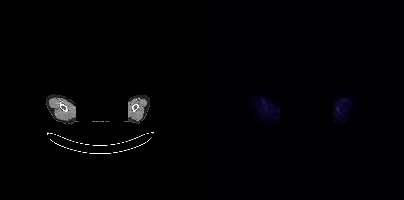
- head region blanked for anonymization (face removed)
- Paired axial CT (left) and PSMA PET (right), [18F]PSMA-1007 tracer
- PET matrix 200×200, 4.1 mm in-plane voxel size
Findings: Coordinates are pixels of the whole 404×200 image, on the PET (right) panel. Small PSMA-avid focus (2 to 4 PET voxels across) near (center x, center y): (337, 109).